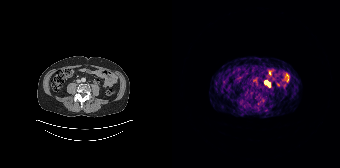
Technique: Left: CT. Right: PSMA PET, same axial level, 68Ga tracer. PET matrix 168×168, 4.1 mm in-plane voxel size.
Findings: Coordinates are pixels of the whole 340×168 image, on the PET (right) panel. PSMA-avid tumor lesion bounding box (x0,y0,x1,y1): [265,81,270,85].